Left: CT. Right: PSMA PET, same axial level, 18F tracer.
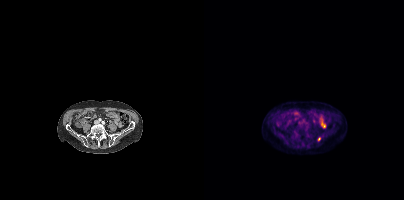
Coordinates are pixels of the whole 404×200 image, on the PET (right) panel. Small PSMA-avid focus (2 to 4 PET voxels across) near (center x, center y): (319, 138).